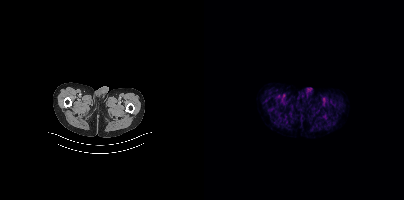
No tumor lesions annotated on this slice.